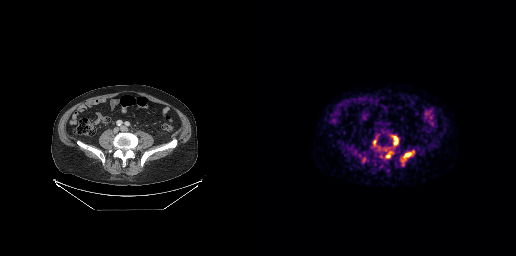
Coordinates are pixels of the whole 516×256 image, on the PET (right) panel. PSMA-avid tumor lesion bounding boxes (partial; 1 more focus not listed):
| # | x0 | y0 | x1 | y1 |
|---|---|---|---|---|
| 1 | 392 | 136 | 398 | 145 |
| 2 | 403 | 152 | 411 | 158 |
| 3 | 386 | 151 | 391 | 157 |
Small PSMA-avid focus (2 to 4 PET voxels across) near (center x, center y): (374, 144).
Two-panel axial: CT | PSMA PET, 68Ga tracer. Acquired on GE Discovery 690.